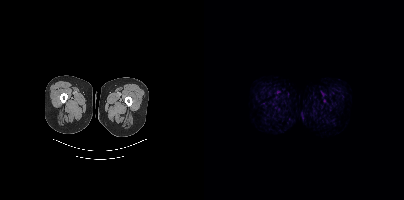
No tumor lesions annotated on this slice.